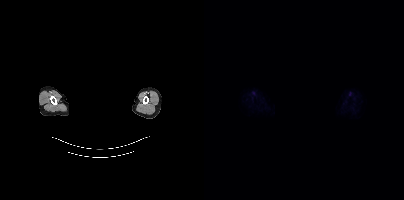
Findings: Negative for PSMA-avid disease on this slice.
Technique: Left: CT. Right: PSMA PET, same axial level, 18F tracer. acquired on Siemens Biograph mCT Flow 20. slice position z = -853 mm.
Note: Privacy masking over the head, with the pixels inside a rectangle set to black.